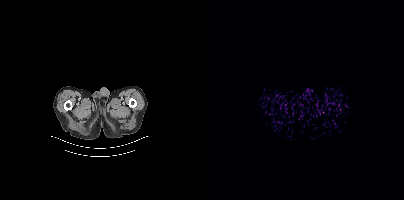
Negative for PSMA-avid disease on this slice.